- Two-panel axial: CT | PSMA PET, 18F-PSMA tracer
- PET matrix 256×256, 2.7 mm in-plane voxel size
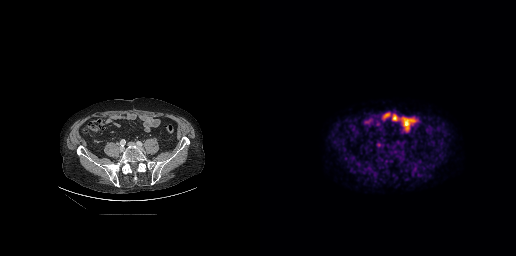
Findings: Coordinates are pixels of the whole 516×256 image, on the PET (right) panel. PSMA-avid tumor lesion bounding box (x0,y0,x1,y1): [376,142,382,147].